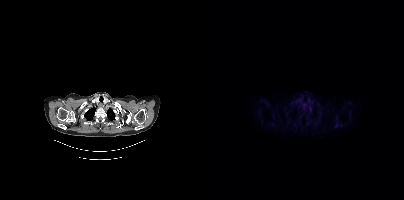
{"image_size":[404,200],"boxes_on":"pet_panel","coord_format":"x0,y0,x1,y1","partial":true,"lesion_bboxes":[],"modality":"PSMA PET/CT","view":"axial","tracer":"18F"}